- Paired axial CT (left) and PSMA PET (right), 18F tracer
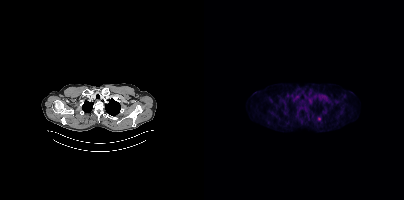
Findings: Coordinates are pixels of the whole 404×200 image, on the PET (right) panel. Small PSMA-avid focus (2 to 4 PET voxels across) near (center x, center y): (319, 118).